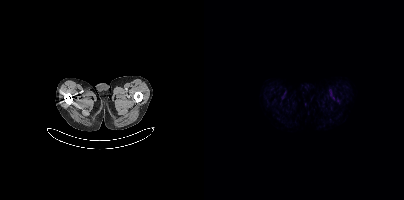
modality: PSMA PET/CT | tracer: [18F]PSMA-1007 | view: axial | PET matrix: 200×200
Negative for PSMA-avid disease on this slice.